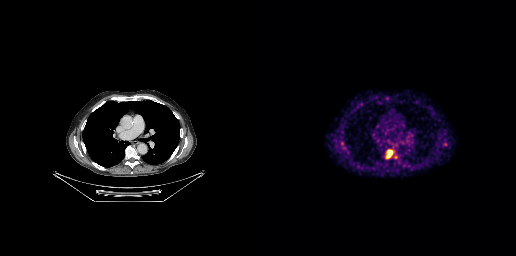
{"image_size":[516,256],"boxes_on":"pet_panel","coord_format":"x0,y0,x1,y1","lesion_bboxes":[[387,150,392,157]],"modality":"PSMA PET/CT","view":"axial","tracer":"[68Ga]Ga-PSMA-11"}